Technique: Two-panel axial: CT | PSMA PET, 18F tracer. acquired on Siemens Biograph mCT Flow 20. slice 368 of 401. PET matrix 200×200, 4.1 mm in-plane voxel size.
Note: Any black rectangle over the head is a privacy mask, not anatomy.
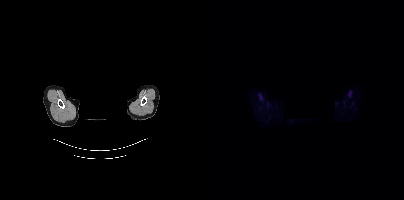
Findings: No PSMA-avid tumor lesions on this slice.